modality: PSMA PET/CT | tracer: [18F]PSMA-1007 | view: axial | PET matrix: 200×200
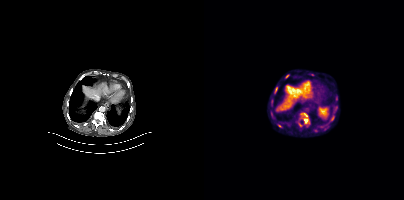
Coordinates are pixels of the whole 404×200 image, on the PET (right) panel. (showing 2 of 3 foci) PSMA-avid tumor lesion bounding box (x1, y1, x2, y2): x1=301 y1=113 x2=307 y2=123. Small PSMA-avid focus (2 to 4 PET voxels across) near (center x, center y): (300, 125).